Two-panel axial: CT | PSMA PET, 18F-PSMA tracer. The head region is masked for de-identification.
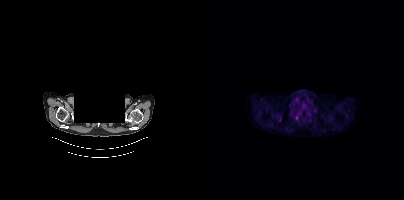
Coordinates are pixels of the whole 404×200 image, on the PET (right) panel. Small PSMA-avid foci (2 to 4 PET voxels across) near (center x, center y): (280, 119) (296, 117).